modality: PSMA PET/CT | tracer: 18F | view: axial
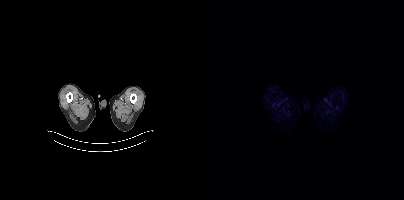
No tumor lesions annotated on this slice.